modality: PSMA PET/CT | tracer: 18F | view: axial | deidentification: rectangular block over head set to black
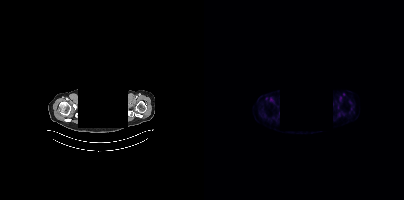
No tumor lesions annotated on this slice.